Left: CT. Right: PSMA PET, same axial level, 18F tracer. Acquired on Siemens Biograph mCT Flow 20. PET matrix 200×200, 4.1 mm in-plane voxel size.
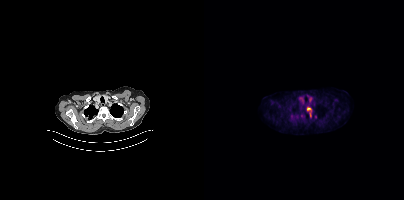
Coordinates are pixels of the whole 404×200 image, on the PET (right) panel. (showing 1 of 2 foci) PSMA-avid tumor lesion bounding box (x0,y0,x1,y1): [306,106,311,117].